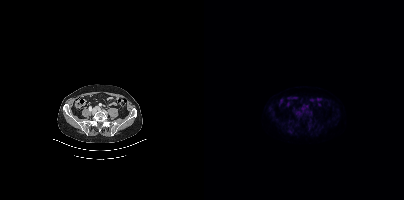
No PSMA-avid tumor lesions on this slice.